Technique: Left: CT. Right: PSMA PET, same axial level, 18F-PSMA tracer. acquired on Siemens Biograph mCT Flow 20. PET matrix 200×200, 4.1 mm in-plane voxel size.
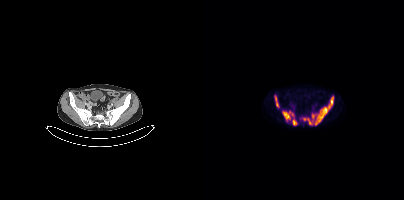
Findings: Coordinates are pixels of the whole 404×200 image, on the PET (right) panel. PSMA-avid tumor lesion bounding boxes (x0, y0)-(x1, y1): (302, 96)-(333, 125); (282, 110)-(297, 125); (274, 95)-(279, 107).